Two-panel axial: CT | PSMA PET, 18F tracer. Acquired on Siemens Biograph mCT Flow 20. Slice 266 of 427.
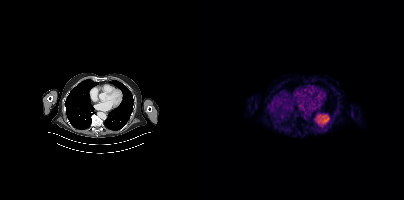
Negative for PSMA-avid disease on this slice.